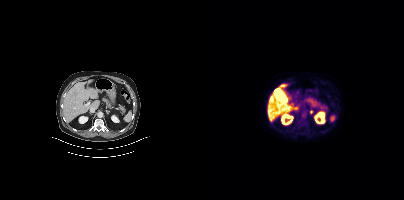
Findings: Coordinates are pixels of the whole 404×200 image, on the PET (right) panel. Small PSMA-avid focus (2 to 4 PET voxels across) near (center x, center y): (311, 112).
- Left: CT. Right: PSMA PET, same axial level, [18F]PSMA-1007 tracer
- acquired on Siemens Biograph mCT Flow 20
- slice position z = -502 mm
- PET matrix 200×200, 4.1 mm in-plane voxel size